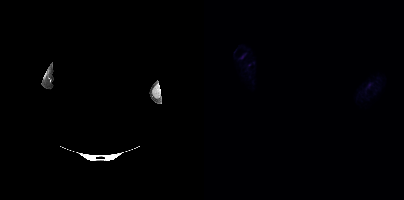
Privacy masking over the head, with the pixels inside a rectangle set to black. Left: CT. Right: PSMA PET, same axial level, 18F tracer. Slice 414 of 435. Negative for PSMA-avid disease on this slice.